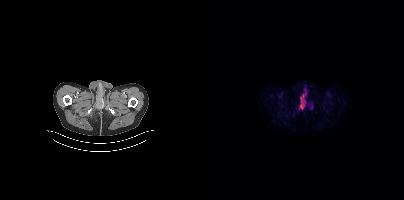
- Two-panel axial: CT | PSMA PET, 18F-PSMA tracer
Findings: Coordinates are pixels of the whole 404×200 image, on the PET (right) panel. (showing 1 of 2 foci) PSMA-avid tumor lesion bounding box (x1, y1, x2, y2): x1=299 y1=87 x2=307 y2=109.